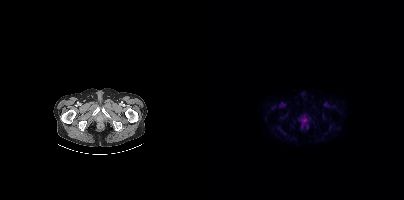
No tumor lesions annotated on this slice. Paired axial CT (left) and PSMA PET (right), [18F]PSMA-1007 tracer. Slice 43 of 435.